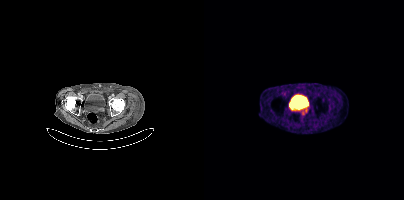
Technique: Paired axial CT (left) and PSMA PET (right), 68Ga tracer. PET matrix 200×200, 4.1 mm in-plane voxel size.
Findings: Coordinates are pixels of the whole 404×200 image, on the PET (right) panel. PSMA-avid tumor lesion bounding box (x0, y0)-(x1, y1): (300, 108)-(307, 114).